modality: PSMA PET/CT | tracer: 18F-PSMA | view: axial | PET matrix: 200×200
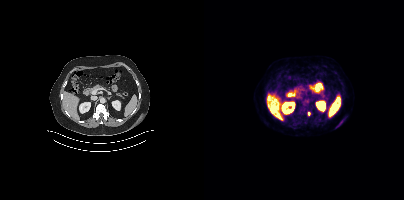
Coordinates are pixels of the whole 404×200 image, on the PET (right) panel. Small PSMA-avid focus (2 to 4 PET voxels across) near (center x, center y): (308, 113).